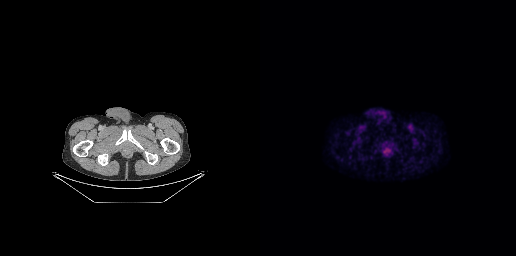
{"modality":"PSMA PET/CT","view":"axial","tracer":"18F","image_size":[516,256],"boxes_on":"pet_panel","coord_format":"x0,y0,x1,y1","lesion_bboxes":[[382,146,390,154]]}